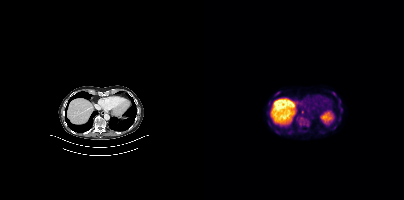
{"modality":"PSMA PET/CT","view":"axial","tracer":"[18F]PSMA-1007","image_size":[404,200],"boxes_on":"pet_panel","coord_format":"x0,y0,x1,y1","partial":true,"lesion_bboxes":[[339,106,342,112],[275,91,280,94]],"small_foci_centers":[[334,93],[302,111],[268,104]]}